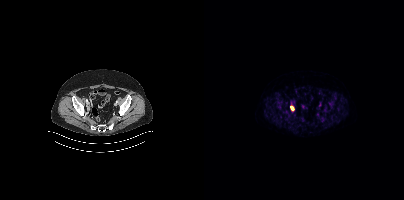
Coordinates are pixels of the whole 404×200 image, on the PET (right) panel. PSMA-avid tumor lesion bounding boxes:
| # | x0 | y0 | x1 | y1 |
|---|---|---|---|---|
| 1 | 290 | 105 | 294 | 110 |
Paired axial CT (left) and PSMA PET (right), 18F-PSMA tracer. PET matrix 200×200, 4.1 mm in-plane voxel size.